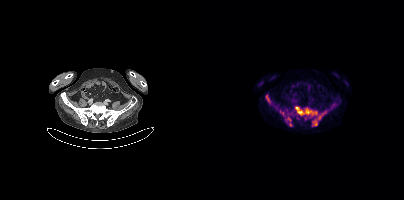
Coordinates are pixels of the whole 404×200 image, on the PET (right) panel. (showing 4 of 5 foci) PSMA-avid tumor lesion bounding boxes (x0,y0,x1,y1): [295,107,326,126] [283,114,292,125] [266,95,269,101]. Small PSMA-avid focus (2 to 4 PET voxels across) near (center x, center y): (305, 118).